modality: PSMA PET/CT | tracer: 18F-PSMA | view: axial
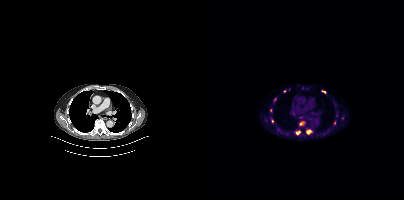
Coordinates are pixels of the whole 404×200 image, on the PET (right) panel. PSMA-avid tumor lesion bounding box (x1, y1, x2, y2): x1=321 y1=90 x2=326 y2=93. Small PSMA-avid foci (2 to 4 PET voxels across) near (center x, center y): (308, 131) | (297, 132) | (272, 121) | (284, 91) | (270, 110) | (334, 122).